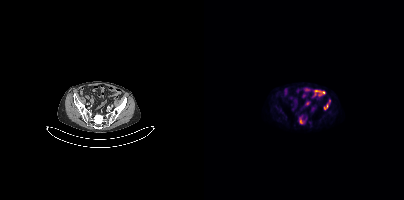
Coordinates are pixels of the whole 404×200 image, on the PET (right) panel. (showing 3 of 4 foci) PSMA-avid tumor lesion bounding box (x0, y0)-(x1, y1): (299, 116)-(306, 124). Small PSMA-avid foci (2 to 4 PET voxels across) near (center x, center y): (327, 105); (329, 100).